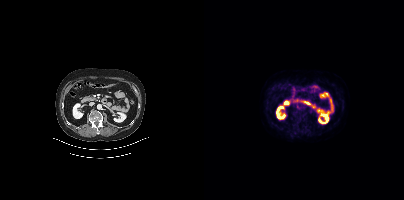
Negative for PSMA-avid disease on this slice. Left: CT. Right: PSMA PET, same axial level, 18F tracer. PET matrix 200×200, 4.1 mm in-plane voxel size.